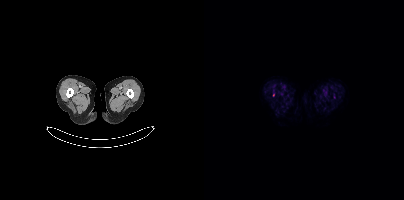
Coordinates are pixels of the whole 404×200 image, on the PET (right) panel. Small PSMA-avid focus (2 to 4 PET voxels across) near (center x, center y): (273, 94).
modality: PSMA PET/CT | tracer: 18F-PSMA | view: axial | PET matrix: 200×200